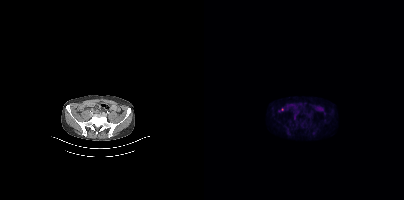
Two-panel axial: CT | PSMA PET, 18F tracer. PET matrix 200×200, 4.1 mm in-plane voxel size. Coordinates are pixels of the whole 404×200 image, on the PET (right) panel. Small PSMA-avid focus (2 to 4 PET voxels across) near (center x, center y): (279, 110).